Paired axial CT (left) and PSMA PET (right), [18F]PSMA-1007 tracer. Acquired on GE Discovery 690. Slice position z = -16 mm. PET matrix 256×256, 2.7 mm in-plane voxel size. The head region is masked for de-identification.
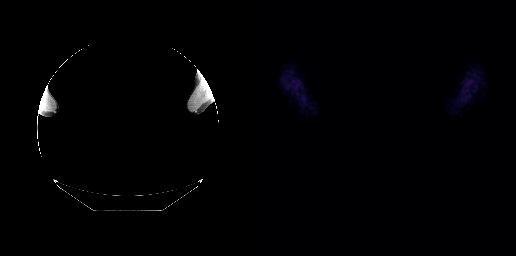
No tumor lesions annotated on this slice.